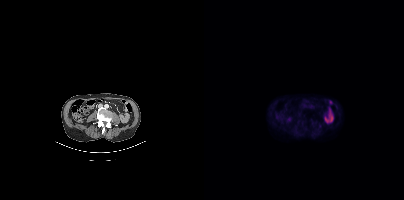
- Paired axial CT (left) and PSMA PET (right), 18F tracer
- acquired on Siemens Biograph mCT Flow 20
- slice 155 of 435
Findings: No tumor lesions annotated on this slice.